- Paired axial CT (left) and PSMA PET (right), [18F]PSMA-1007 tracer
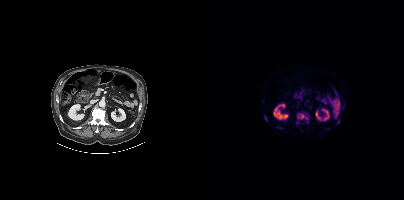
Findings: Coordinates are pixels of the whole 404×200 image, on the PET (right) panel. PSMA-avid tumor lesion bounding boxes (x1, y1, x2, y2): x1=296 y1=112 x2=309 y2=124 | x1=264 y1=116 x2=267 y2=121.